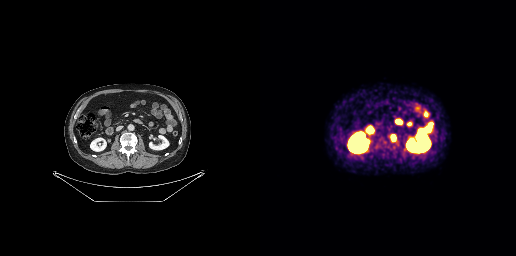
- Left: CT. Right: PSMA PET, same axial level, [68Ga]Ga-PSMA-11 tracer
- slice position z = -625 mm
Findings: Coordinates are pixels of the whole 516×256 image, on the PET (right) panel. PSMA-avid tumor lesion bounding box (x1, y1, x2, y2): x1=391 y1=135 x2=395 y2=140.